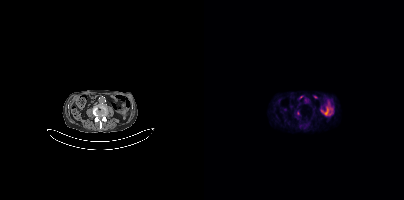
Technique: Left: CT. Right: PSMA PET, same axial level, 18F-PSMA tracer. PET matrix 200×200, 4.1 mm in-plane voxel size.
Findings: Only PSMA-avid lesion pieces thinner than 2 PET voxels on this slice (not listed).